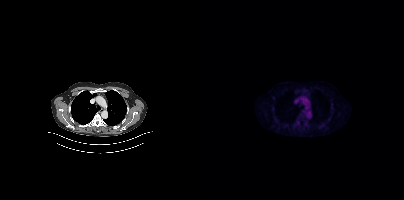
This slice has no annotated PSMA-avid lesion. Left: CT. Right: PSMA PET, same axial level, 18F tracer. Acquired on Siemens Biograph mCT Flow 20. Slice 310 of 415. PET matrix 200×200, 4.1 mm in-plane voxel size.